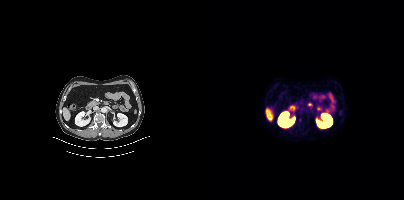
Coordinates are pixels of the whole 404×200 image, on the PET (right) panel. Small PSMA-avid focus (2 to 4 PET voxels across) near (center x, center y): (300, 120).